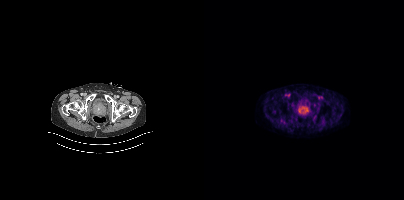
{"modality":"PSMA PET/CT","view":"axial","tracer":"18F","image_size":[404,200],"boxes_on":"pet_panel","coord_format":"x0,y0,x1,y1","lesion_bboxes":[[296,103,310,115]]}